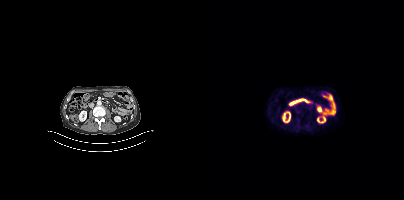
Only PSMA-avid lesion pieces thinner than 2 PET voxels on this slice (not listed).
modality: PSMA PET/CT | tracer: 18F-PSMA | view: axial